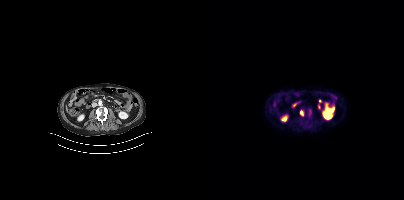
{"modality":"PSMA PET/CT","view":"axial","tracer":"[18F]PSMA-1007","image_size":[404,200],"boxes_on":"pet_panel","coord_format":"x0,y0,x1,y1","lesion_bboxes":[[308,109,311,113],[300,111,303,115]]}